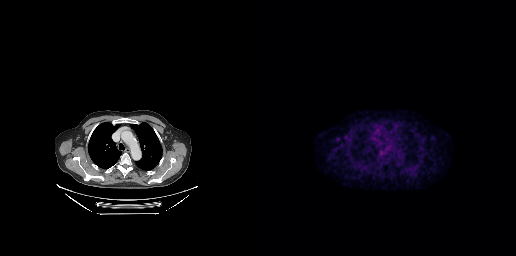
Coordinates are pixels of the whole 516×256 image, on the PET (right) panel. Small PSMA-avid foci (2 to 4 PET voxels across) near (center x, center y): (337, 138) | (346, 135).